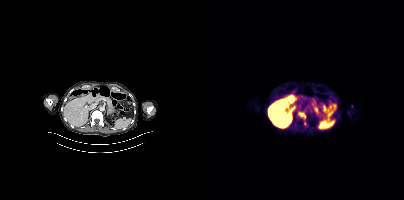
- Two-panel axial: CT | PSMA PET, 18F tracer
- acquired on Siemens Biograph mCT Flow 20
- slice 201 of 421
Findings: Coordinates are pixels of the whole 404×200 image, on the PET (right) panel. PSMA-avid tumor lesion bounding box (x1, y1, x2, y2): x1=298 y1=111 x2=305 y2=119. Small PSMA-avid focus (2 to 4 PET voxels across) near (center x, center y): (304, 123).